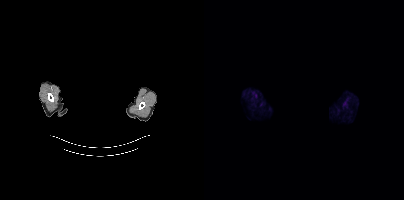
modality: PSMA PET/CT | tracer: 18F-PSMA | view: axial | PET matrix: 200×200 | redaction: rectangular block over head set to black
This slice has no annotated PSMA-avid lesion.